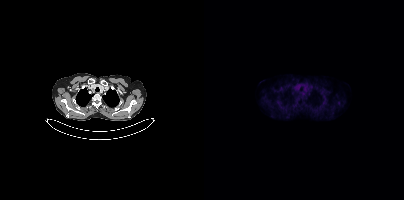
No PSMA-avid tumor lesions on this slice.